- Paired axial CT (left) and PSMA PET (right), [68Ga]Ga-PSMA-11 tracer
- acquired on GE Discovery 690
- PET matrix 256×256, 2.7 mm in-plane voxel size
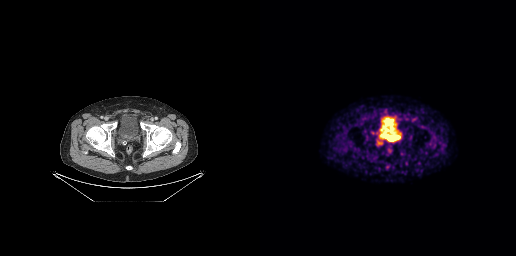
Findings: Coordinates are pixels of the whole 516×256 image, on the PET (right) panel. PSMA-avid tumor lesion bounding boxes (x0, y0)-(x1, y1): (381, 134)-(393, 141); (395, 135)-(400, 139).